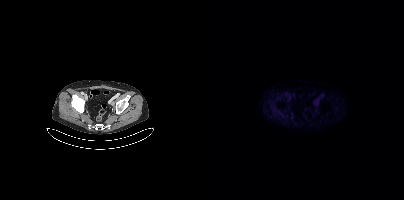
{"image_size":[404,200],"boxes_on":"pet_panel","coord_format":"x0,y0,x1,y1","psma_avid_lesions":false,"modality":"PSMA PET/CT","view":"axial","tracer":"[18F]PSMA-1007"}